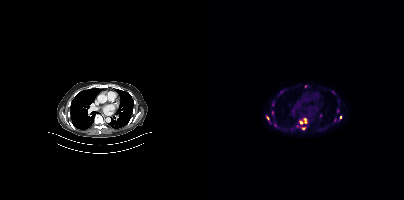
Findings: Coordinates are pixels of the whole 404×200 image, on the PET (right) panel. (showing 11 of 13 foci) PSMA-avid tumor lesion bounding boxes (x1, y1, x2, y2): x1=299 y1=118 x2=307 y2=124; x1=266 y1=116 x2=269 y2=120. Small PSMA-avid foci (2 to 4 PET voxels across) near (center x, center y): (303, 128); (335, 119); (337, 111); (340, 117); (272, 104); (272, 112); (281, 91); (333, 92); (275, 125).
Technique: Left: CT. Right: PSMA PET, same axial level, [18F]PSMA-1007 tracer. slice 279 of 413. PET matrix 200×200, 4.1 mm in-plane voxel size.